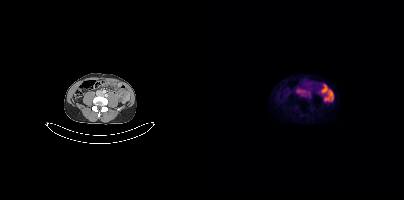
- Left: CT. Right: PSMA PET, same axial level, [18F]PSMA-1007 tracer
- acquired on Siemens Biograph mCT Flow 20
Findings: Negative for PSMA-avid disease on this slice.